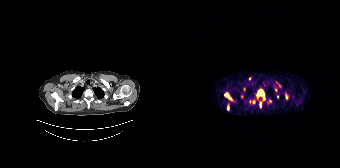
Findings: Coordinates are pixels of the whole 340×168 image, on the PET (right) panel. (showing 12 of 14 foci) PSMA-avid tumor lesion bounding boxes (x0, y0)-(x1, y1): (256, 89)-(264, 100); (224, 92)-(232, 100); (249, 100)-(254, 103); (259, 102)-(261, 107); (227, 105)-(229, 110); (286, 95)-(288, 99). Small PSMA-avid foci (2 to 4 PET voxels across) near (center x, center y): (269, 101); (249, 78); (274, 85); (241, 96); (277, 96); (276, 83).
Technique: Paired axial CT (left) and PSMA PET (right), 68Ga tracer. acquired on Siemens Biograph 64-4R TruePoint. slice 159 of 195. PET matrix 168×168, 4.1 mm in-plane voxel size.